Paired axial CT (left) and PSMA PET (right), 18F tracer. Slice 257 of 409. PET matrix 200×200, 4.1 mm in-plane voxel size.
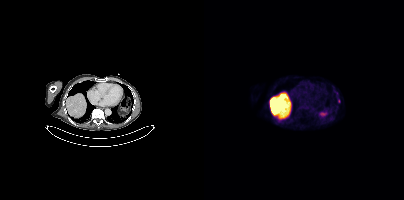
Coordinates are pixels of the whole 404×200 image, on the PET (right) panel. Small PSMA-avid foci (2 to 4 PET voxels across) near (center x, center y): (337, 93) / (339, 100).